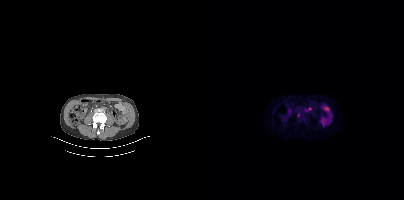
{"modality":"PSMA PET/CT","view":"axial","tracer":"[18F]PSMA-1007","image_size":[404,200],"boxes_on":"pet_panel","coord_format":"x0,y0,x1,y1","lesion_bboxes":[[305,107,311,111]]}